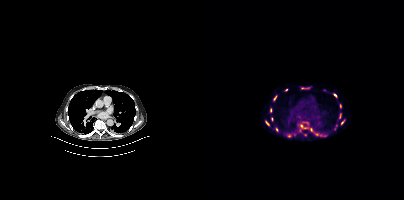
Findings: Coordinates are pixels of the whole 404×200 image, on the PET (right) panel. (showing 15 of 20 foci) PSMA-avid tumor lesion bounding boxes (x0, y0)-(x1, y1): (301, 87)-(310, 89) | (300, 124)-(308, 128) | (333, 93)-(337, 97) | (273, 95)-(276, 100) | (339, 113)-(341, 118) | (265, 121)-(269, 125) | (340, 104)-(341, 108) | (270, 108)-(271, 112) | (341, 120)-(344, 124). Small PSMA-avid foci (2 to 4 PET voxels across) near (center x, center y): (311, 129) | (317, 134) | (271, 119) | (307, 123) | (276, 129) | (289, 135).
- Paired axial CT (left) and PSMA PET (right), [18F]PSMA-1007 tracer
- slice 330 of 466